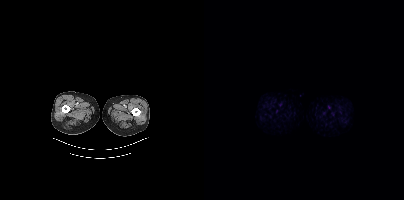
{"modality":"PSMA PET/CT","view":"axial","tracer":"18F","image_size":[404,200],"boxes_on":"pet_panel","coord_format":"x0,y0,x1,y1","psma_avid_lesions":false}